modality: PSMA PET/CT | tracer: 18F | view: axial | de-identification: rectangular block over head set to black
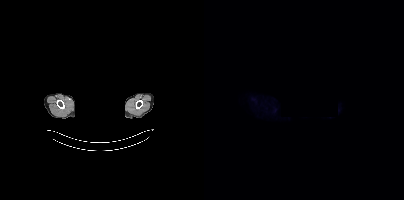
This slice has no annotated PSMA-avid lesion.